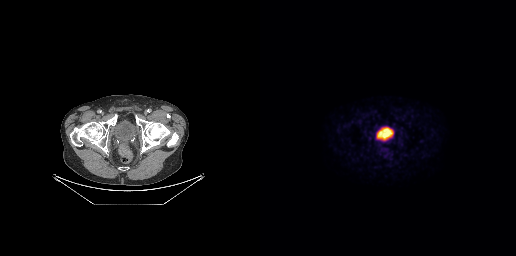
Negative for PSMA-avid disease on this slice.